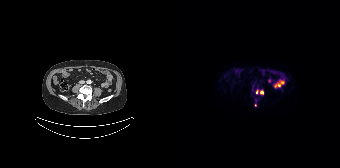
{"modality":"PSMA PET/CT","view":"axial","tracer":"[18F]PSMA-1007","image_size":[340,168],"boxes_on":"pet_panel","coord_format":"x0,y0,x1,y1","lesion_bboxes":[[260,90,263,94],[256,89,258,93]],"small_foci_centers":[[255,105]]}